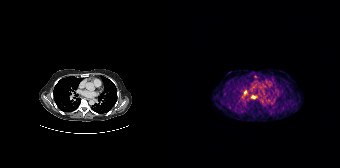
modality: PSMA PET/CT | tracer: [68Ga]Ga-PSMA-11 | view: axial | PET matrix: 168×168
Coordinates are pixels of the whole 340×168 image, on the PET (right) panel. PSMA-avid tumor lesion bounding boxes (x0, y0)-(x1, y1): (251, 95)-(256, 98) / (244, 90)-(246, 94).